- Two-panel axial: CT | PSMA PET, 18F-PSMA tracer
- acquired on Siemens Biograph 64-4R TruePoint
- slice position z = -965 mm
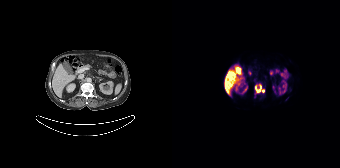
Findings: Coordinates are pixels of the whole 340×168 image, on the PET (right) panel. PSMA-avid tumor lesion bounding box (x0,y0,x1,y1): [254,83,265,94].